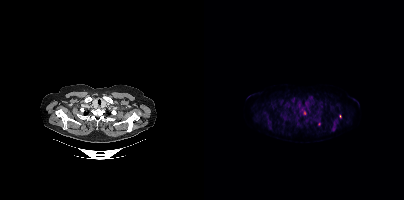
- Left: CT. Right: PSMA PET, same axial level, [18F]PSMA-1007 tracer
- acquired on Siemens Biograph mCT Flow 20
- PET matrix 200×200, 4.1 mm in-plane voxel size
Findings: Coordinates are pixels of the whole 404×200 image, on the PET (right) panel. (showing 4 of 5 foci) PSMA-avid tumor lesion bounding boxes (x1, y1, x2, y2): x1=331 y1=119 x2=338 y2=131 / x1=302 y1=110 x2=306 y2=114 / x1=295 y1=117 x2=299 y2=120. Small PSMA-avid focus (2 to 4 PET voxels across) near (center x, center y): (319, 124).